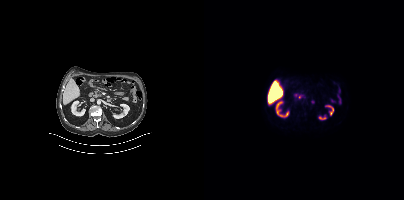
Technique: Left: CT. Right: PSMA PET, same axial level, 18F-PSMA tracer. slice position z = -752 mm.
Findings: No PSMA-avid tumor lesions on this slice.